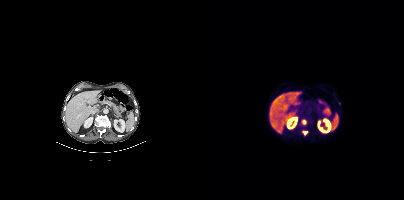
Coordinates are pixels of the whole 404×200 image, on the PET (right) panel. (showing 2 of 3 foci) PSMA-avid tumor lesion bounding box (x0, y0)-(x1, y1): (302, 131)-(308, 134). Small PSMA-avid focus (2 to 4 PET voxels across) near (center x, center y): (339, 103).